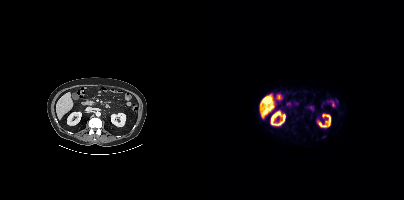
Coordinates are pixels of the whole 404×200 image, on the PET (right) panel. Small PSMA-avid focus (2 to 4 PET voxels across) near (center x, center y): (324, 136).